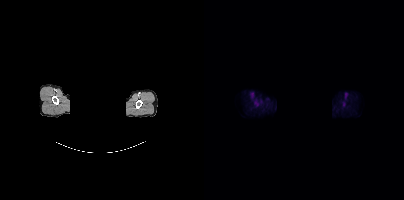
{"modality":"PSMA PET/CT","view":"axial","tracer":"[18F]PSMA-1007","image_size":[404,200],"boxes_on":"pet_panel","coord_format":"x0,y0,x1,y1","de-identification":"head region blanked (face removed)","psma_avid_lesions":false}